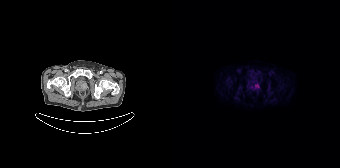
modality: PSMA PET/CT | tracer: [18F]PSMA-1007 | view: axial
Coordinates are pixels of the whole 340×168 image, on the PET (right) panel. PSMA-avid tumor lesion bounding box (x0, y0)-(x1, y1): (255, 84)-(259, 88).